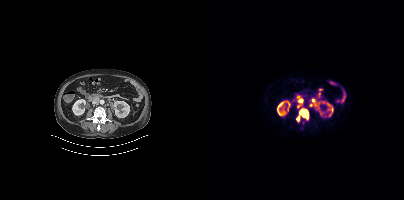
Coordinates are pixels of the whole 404×200 image, on the PET (right) panel. PSMA-avid tumor lesion bounding boxes (x1, y1, x2, y2): x1=296 y1=109 x2=308 y2=121 | x1=298 y1=99 x2=302 y2=102 | x1=297 y1=104 x2=300 y2=108. Small PSMA-avid foci (2 to 4 PET voxels across) near (center x, center y): (310, 105) | (313, 100).